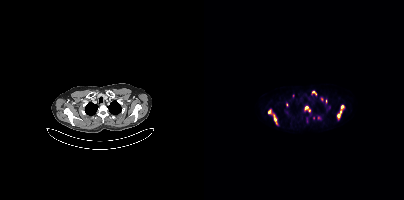
Left: CT. Right: PSMA PET, same axial level, 18F tracer. Coordinates are pixels of the whole 404×200 image, on the PET (right) panel. (showing 9 of 13 foci) PSMA-avid tumor lesion bounding boxes (x0,y0,x1,y1): [268,110,277,124], [305,106,310,112], [337,111,341,118], [312,91,316,94]. Small PSMA-avid foci (2 to 4 PET voxels across) near (center x, center y): (319, 117), (341, 106), (286, 104), (321, 98), (313, 117).